modality: PSMA PET/CT | tracer: 18F | view: axial
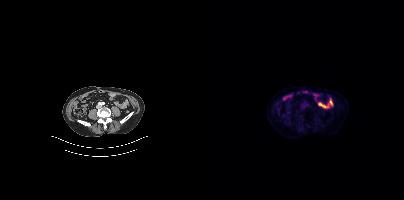
No tumor lesions annotated on this slice.